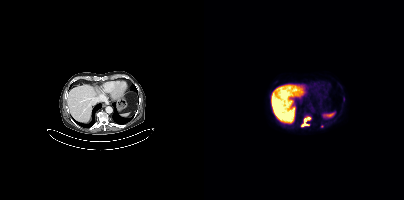
Findings: Coordinates are pixels of the whole 404×200 image, on the PET (right) panel. PSMA-avid tumor lesion bounding boxes (x1, y1, x2, y2): x1=301 y1=116 x2=310 y2=126 / x1=343 y1=97 x2=344 y2=101. Small PSMA-avid foci (2 to 4 PET voxels across) near (center x, center y): (322, 126) / (281, 125).
Technique: Paired axial CT (left) and PSMA PET (right), 18F-PSMA tracer. PET matrix 200×200, 4.1 mm in-plane voxel size.